Two-panel axial: CT | PSMA PET, 18F-PSMA tracer. Slice 274 of 377. PET matrix 200×200, 4.1 mm in-plane voxel size.
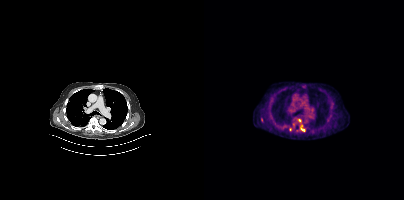
Coordinates are pixels of the whole 404×200 image, on the PET (right) panel. (showing 2 of 3 foci) Small PSMA-avid foci (2 to 4 PET voxels across) near (center x, center y): (302, 129), (299, 120).